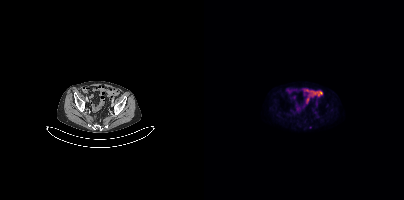
{"modality":"PSMA PET/CT","view":"axial","tracer":"18F","image_size":[404,200],"boxes_on":"pet_panel","coord_format":"x0,y0,x1,y1","psma_avid_lesions":false}